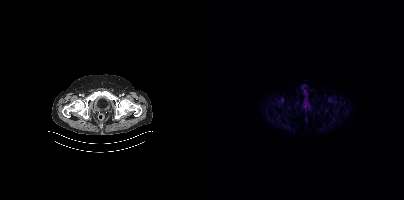
Negative for PSMA-avid disease on this slice.